Left: CT. Right: PSMA PET, same axial level, 18F-PSMA tracer.
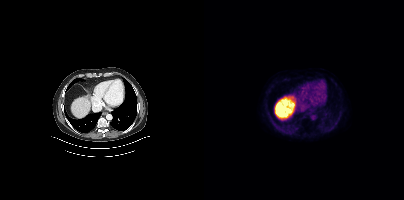
This slice has no annotated PSMA-avid lesion.